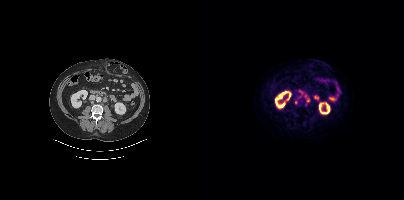
Coordinates are pixels of the whole 404×200 image, on the PET (right) panel. PSMA-avid tumor lesion bounding box (x1, y1, x2, y2): x1=298 y1=95 x2=301 y2=99. Small PSMA-avid foci (2 to 4 PET voxels across) near (center x, center y): (304, 95) | (307, 101) | (295, 102).